Left: CT. Right: PSMA PET, same axial level, [18F]PSMA-1007 tracer. Acquired on Siemens Biograph mCT Flow 20. Slice 59 of 425.
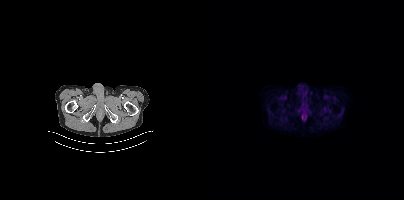
No tumor lesions annotated on this slice.